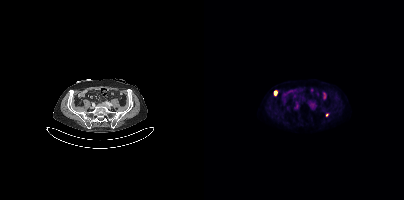
Coordinates are pixels of the whole 404×200 image, on the PET (right) panel. PSMA-avid tumor lesion bounding box (x1, y1, x2, y2): x1=274 y1=91 x2=277 y2=95. Small PSMA-avid focus (2 to 4 PET voxels across) near (center x, center y): (326, 114).